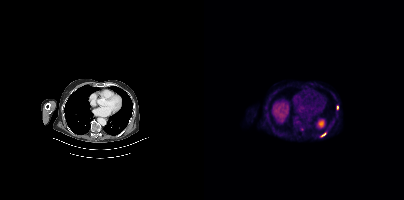
Coordinates are pixels of the whole 404×200 image, on the PET (right) panel. PSMA-avid tumor lesion bounding boxes (x0, y0)-(x1, y1): (321, 133)-(325, 136) | (337, 105)-(338, 109). Small PSMA-avid foci (2 to 4 PET voxels across) near (center x, center y): (301, 129) | (274, 92).